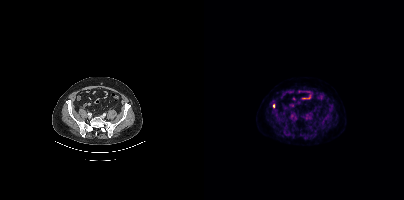
{"image_size":[404,200],"boxes_on":"pet_panel","coord_format":"x0,y0,x1,y1","lesion_bboxes":[],"small_foci_centers":[[273,105]],"modality":"PSMA PET/CT","view":"axial","tracer":"18F"}